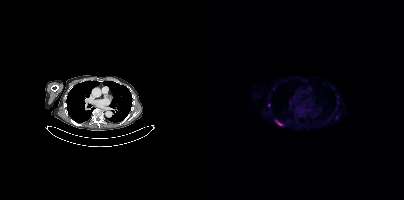
Left: CT. Right: PSMA PET, same axial level, 18F tracer. PET matrix 200×200, 4.1 mm in-plane voxel size. Coordinates are pixels of the whole 404×200 image, on the PET (right) panel. PSMA-avid tumor lesion bounding boxes (x1, y1, x2, y2): x1=275 y1=120 x2=283 y2=125 / x1=335 y1=115 x2=338 y2=119. Small PSMA-avid focus (2 to 4 PET voxels across) near (center x, center y): (268, 105).